- Left: CT. Right: PSMA PET, same axial level, 68Ga tracer
- PET matrix 256×256, 2.7 mm in-plane voxel size
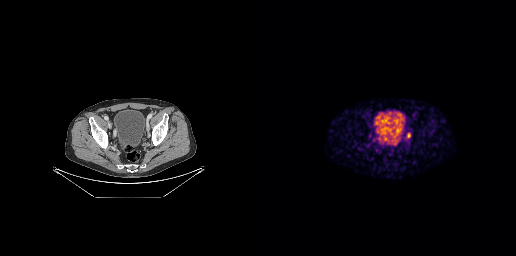
Findings: Coordinates are pixels of the whole 516×256 image, on the PET (right) panel. PSMA-avid tumor lesion bounding box (x0, y0)-(x1, y1): (406, 132)-(411, 138).